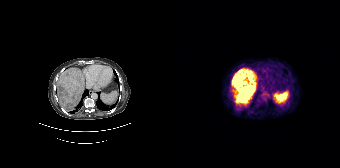
Coordinates are pixels of the whole 340×168 image, on the PET (right) panel. PSMA-avid tumor lesion bounding box (x1, y1, x2, y2): x1=232 y1=68 x2=256 y2=104.